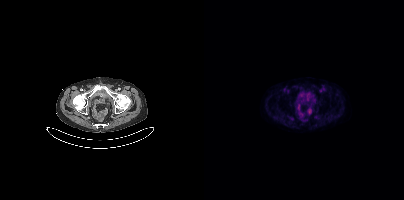
{"modality":"PSMA PET/CT","view":"axial","tracer":"18F","image_size":[404,200],"boxes_on":"pet_panel","coord_format":"x0,y0,x1,y1","psma_avid_lesions":false}